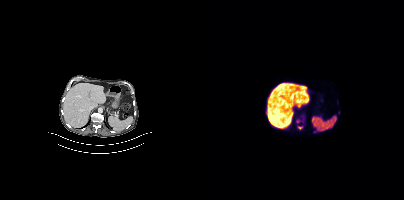
Coordinates are pixels of the whole 404×200 image, on the PET (right) panel. PSMA-avid tumor lesion bounding box (x0, y0)-(x1, y1): (298, 127)-(302, 128). Small PSMA-avid focus (2 to 4 PET voxels across) near (center x, center y): (314, 131). Paired axial CT (left) and PSMA PET (right), 18F tracer. Acquired on Siemens Biograph mCT Flow 20.